- Left: CT. Right: PSMA PET, same axial level, 18F-PSMA tracer
- slice position z = -1100 mm
- PET matrix 200×200, 4.1 mm in-plane voxel size
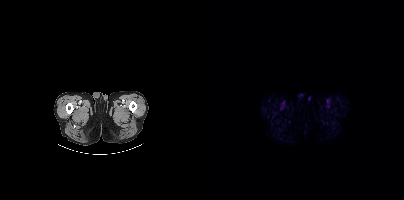
Findings: Negative for PSMA-avid disease on this slice.